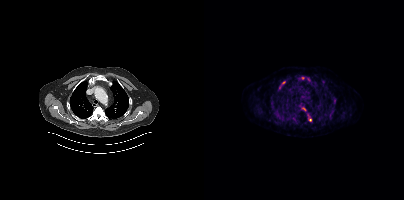
Coordinates are pixels of the whole 404×200 image, on the PET (right) panel. PSMA-avid tumor lesion bounding boxes (x0, y0)-(x1, y1): (289, 114)-(296, 122); (328, 111)-(333, 117); (278, 81)-(285, 90); (275, 112)-(279, 117); (304, 115)-(311, 123); (300, 76)-(307, 79); (321, 79)-(325, 83); (333, 99)-(336, 103); (301, 107)-(305, 110); (270, 101)-(273, 105). Small PSMA-avid focus (2 to 4 PET voxels across) near (center x, center y): (308, 79).